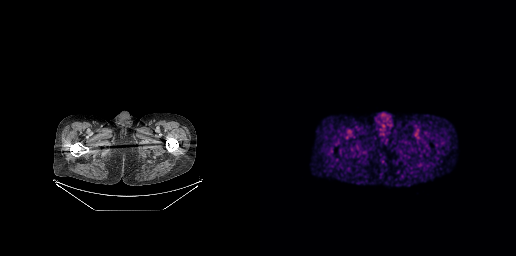
Negative for PSMA-avid disease on this slice.